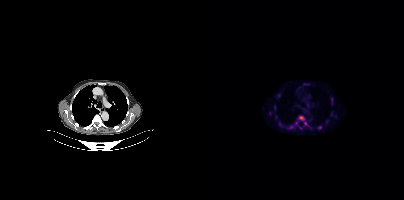
{"modality":"PSMA PET/CT","view":"axial","tracer":"18F-PSMA","image_size":[404,200],"boxes_on":"pet_panel","coord_format":"x0,y0,x1,y1","partial":true,"lesion_bboxes":[[298,116,304,120],[274,105,275,110]],"small_foci_centers":[[270,113],[305,123],[290,127],[276,116],[320,127],[331,97],[296,122]]}